- Left: CT. Right: PSMA PET, same axial level, 18F tracer
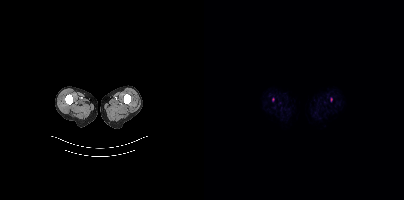
Findings: Coordinates are pixels of the whole 404×200 image, on the PET (right) panel. Small PSMA-avid foci (2 to 4 PET voxels across) near (center x, center y): (272, 99); (331, 99).